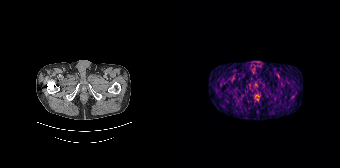
This slice has no annotated PSMA-avid lesion.
modality: PSMA PET/CT | tracer: 68Ga | view: axial | PET matrix: 168×168